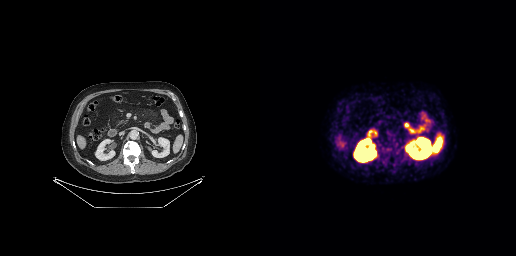
This slice has no annotated PSMA-avid lesion. Paired axial CT (left) and PSMA PET (right), 68Ga-PSMA tracer. Acquired on GE Discovery 690. Slice 133 of 263.